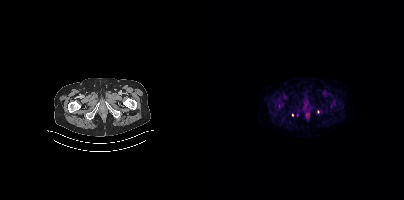
{"modality":"PSMA PET/CT","view":"axial","tracer":"[18F]PSMA-1007","image_size":[404,200],"boxes_on":"pet_panel","coord_format":"x0,y0,x1,y1","lesion_bboxes":[],"small_foci_centers":[[318,111],[292,115],[297,115]]}